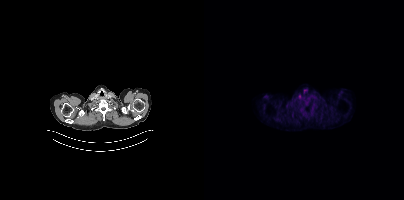
{"modality":"PSMA PET/CT","view":"axial","tracer":"18F","image_size":[404,200],"boxes_on":"pet_panel","coord_format":"x0,y0,x1,y1","psma_avid_lesions":false}